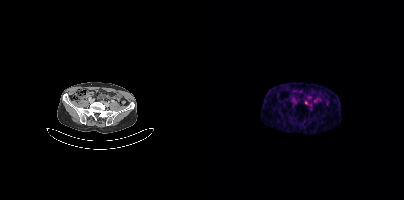
Two-panel axial: CT | PSMA PET, [68Ga]Ga-PSMA-11 tracer. Slice position z = -773 mm. PET matrix 200×200, 4.1 mm in-plane voxel size. Coordinates are pixels of the whole 404×200 image, on the PET (right) panel. Small PSMA-avid focus (2 to 4 PET voxels across) near (center x, center y): (306, 102).